Left: CT. Right: PSMA PET, same axial level, [18F]PSMA-1007 tracer. Acquired on GE Discovery 690. Slice position z = -181 mm. PET matrix 256×256, 2.7 mm in-plane voxel size.
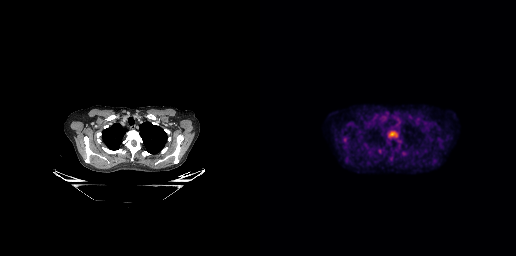
Coordinates are pixels of the whole 516×256 image, on the PET (right) panel. PSMA-avid tumor lesion bounding boxes:
| # | x0 | y0 | x1 | y1 |
|---|---|---|---|---|
| 1 | 388 | 130 | 398 | 138 |
Small PSMA-avid focus (2 to 4 PET voxels across) near (center x, center y): (345, 139).